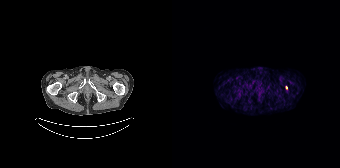
Two-panel axial: CT | PSMA PET, [68Ga]Ga-PSMA-11 tracer. Acquired on Siemens Biograph 64-4R TruePoint. Coordinates are pixels of the whole 340×168 image, on the PET (right) panel. Small PSMA-avid focus (2 to 4 PET voxels across) near (center x, center y): (286, 87).